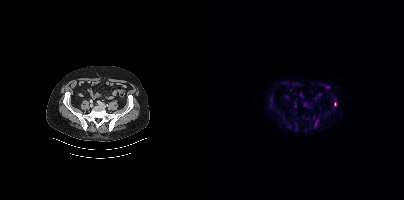
{"modality":"PSMA PET/CT","view":"axial","tracer":"18F-PSMA","image_size":[404,200],"boxes_on":"pet_panel","coord_format":"x0,y0,x1,y1","partial":true,"lesion_bboxes":[[268,100,274,108],[313,119,319,128],[326,110,331,115]],"small_foci_centers":[[333,97],[335,103],[315,116]]}